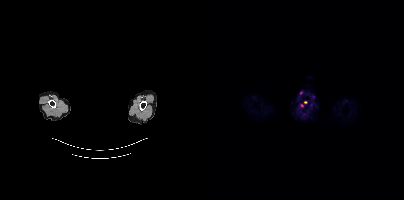
{"image_size":[404,200],"boxes_on":"pet_panel","coord_format":"x0,y0,x1,y1","lesion_bboxes":[],"small_foci_centers":[[301,105],[305,101]],"modality":"PSMA PET/CT","view":"axial","tracer":"[68Ga]Ga-PSMA-11","deidentification":"privacy mask over head"}